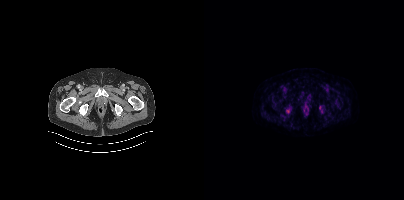
Findings: Only PSMA-avid lesion pieces thinner than 2 PET voxels on this slice (not listed).
- Two-panel axial: CT | PSMA PET, [18F]PSMA-1007 tracer
- acquired on Siemens Biograph mCT Flow 20
- PET matrix 200×200, 4.1 mm in-plane voxel size